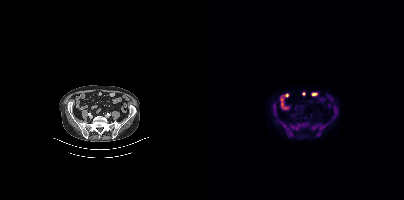
Paired axial CT (left) and PSMA PET (right), 18F tracer. Acquired on Siemens Biograph mCT Flow 20.
Coordinates are pixels of the whole 404×200 image, on the PET (right) panel. PSMA-avid tumor lesion bounding boxes:
| # | x0 | y0 | x1 | y1 |
|---|---|---|---|---|
| 1 | 334 | 105 | 336 | 112 |